Two-panel axial: CT | PSMA PET, [18F]PSMA-1007 tracer. Acquired on Siemens Biograph mCT Flow 20.
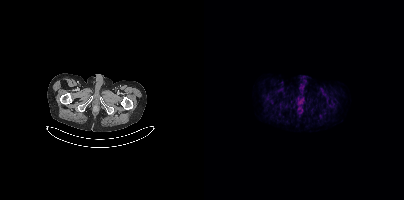
Negative for PSMA-avid disease on this slice.